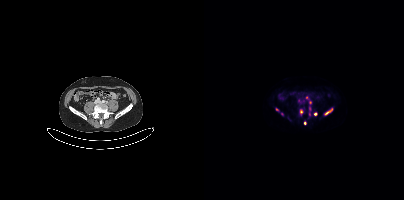
{"modality":"PSMA PET/CT","view":"axial","tracer":"18F-PSMA","image_size":[404,200],"boxes_on":"pet_panel","coord_format":"x0,y0,x1,y1","partial":true,"lesion_bboxes":[[325,108,332,114]],"small_foci_centers":[[310,102],[301,111],[282,113],[306,97],[309,114],[315,113],[276,109],[304,122]]}